Technique: Paired axial CT (left) and PSMA PET (right), 18F-PSMA tracer. slice 182 of 413. PET matrix 200×200, 4.1 mm in-plane voxel size.
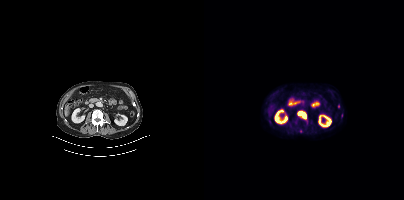
Findings: Coordinates are pixels of the whole 404×200 image, on the PET (right) panel. PSMA-avid tumor lesion bounding box (x1, y1, x2, y2): x1=298 y1=111 x2=306 y2=118.